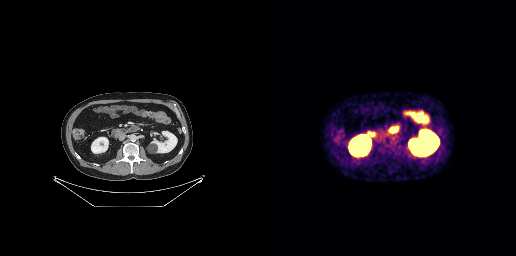
No PSMA-avid tumor lesions on this slice.